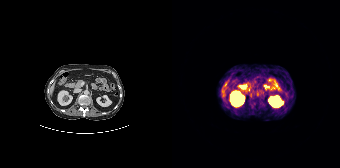
Two-panel axial: CT | PSMA PET, 68Ga tracer. Slice 95 of 195. No tumor lesions annotated on this slice.